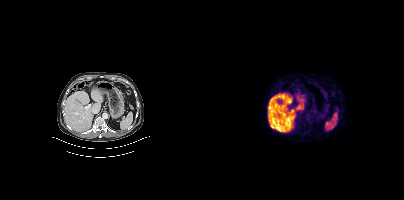
Findings: This slice has no annotated PSMA-avid lesion.
Technique: Paired axial CT (left) and PSMA PET (right), 68Ga-PSMA tracer. PET matrix 200×200, 4.1 mm in-plane voxel size.